- Left: CT. Right: PSMA PET, same axial level, [18F]PSMA-1007 tracer
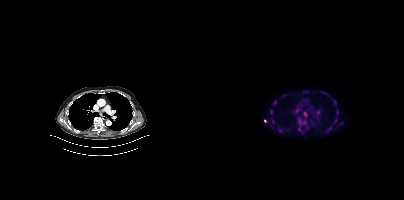
Findings: Coordinates are pixels of the whole 404×200 image, on the PET (right) panel. PSMA-avid tumor lesion bounding boxes (x0, y0)-(x1, y1): (299, 118)-(305, 123) / (336, 109)-(338, 114) / (333, 100)-(336, 104). Small PSMA-avid foci (2 to 4 PET voxels across) near (center x, center y): (265, 120) / (275, 102) / (271, 111) / (272, 121).